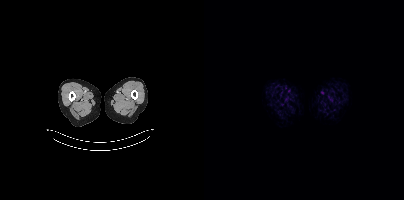
modality: PSMA PET/CT | tracer: 18F-PSMA | view: axial
Negative for PSMA-avid disease on this slice.